Two-panel axial: CT | PSMA PET, [18F]PSMA-1007 tracer. De-identified by setting a box covering the face to black before release.
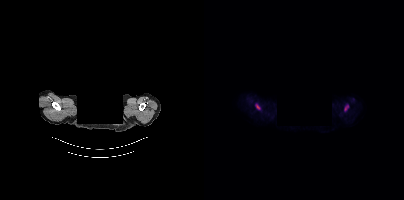
Coordinates are pixels of the whole 404×200 image, on the PET (right) panel. PSMA-avid tumor lesion bounding boxes (x1, y1, x2, y2): x1=255 y1=104 x2=260 y2=109; x1=345 y1=105 x2=348 y2=109.